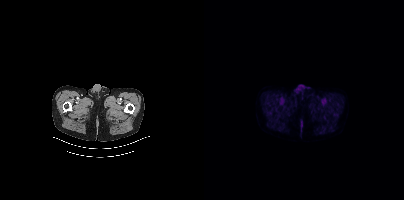
No PSMA-avid tumor lesions on this slice. Paired axial CT (left) and PSMA PET (right), 18F-PSMA tracer. Acquired on Siemens Biograph mCT Flow 20. PET matrix 200×200, 4.1 mm in-plane voxel size.